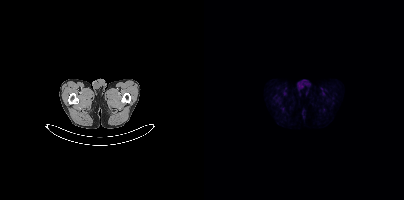
{"image_size":[404,200],"boxes_on":"pet_panel","coord_format":"x0,y0,x1,y1","psma_avid_lesions":false,"modality":"PSMA PET/CT","view":"axial","tracer":"[18F]PSMA-1007"}